- Paired axial CT (left) and PSMA PET (right), 18F tracer
- slice position z = -420 mm
- PET matrix 200×200, 4.1 mm in-plane voxel size
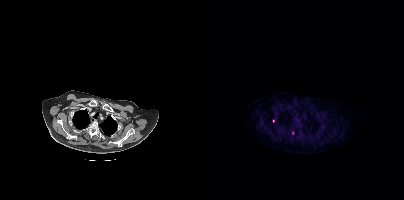
Findings: Only PSMA-avid lesion pieces thinner than 2 PET voxels on this slice (not listed).